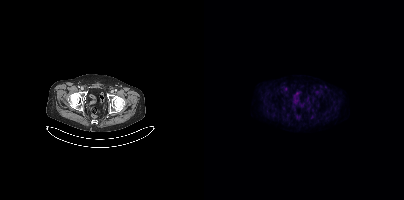
Negative for PSMA-avid disease on this slice.
modality: PSMA PET/CT | tracer: 18F-PSMA | view: axial